- Two-panel axial: CT | PSMA PET, [18F]PSMA-1007 tracer
- slice position z = -608 mm
- PET matrix 200×200, 4.1 mm in-plane voxel size
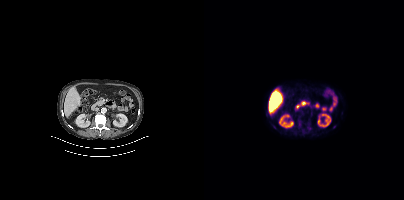
Findings: Coordinates are pixels of the whole 404×200 image, on the PET (right) panel. (showing 1 of 2 foci) Small PSMA-avid focus (2 to 4 PET voxels across) near (center x, center y): (299, 124).